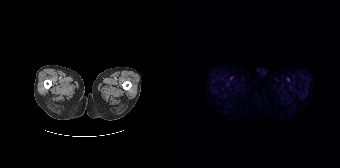
Paired axial CT (left) and PSMA PET (right), 18F-PSMA tracer. PET matrix 168×168, 4.1 mm in-plane voxel size. Negative for PSMA-avid disease on this slice.